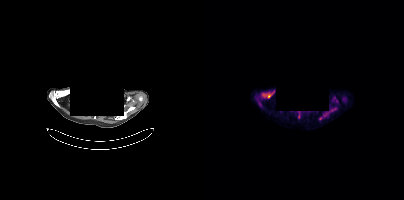
Coordinates are pixels of the whole 404×200 image, on the PET (right) panel. (showing 2 of 5 foci) PSMA-avid tumor lesion bounding boxes (x1, y1, x2, y2): x1=262 y1=91 x2=274 y2=98; x1=323 y1=114 x2=327 y2=117.
modality: PSMA PET/CT | tracer: [18F]PSMA-1007 | view: axial | PET matrix: 200×200 | deidentification: face masked with black rectangle